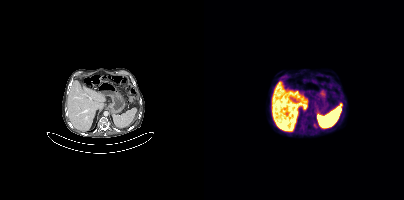
Paired axial CT (left) and PSMA PET (right), 18F-PSMA tracer. Acquired on Siemens Biograph mCT Flow 20. Slice 235 of 425. Coordinates are pixels of the whole 404×200 image, on the PET (right) panel. PSMA-avid tumor lesion bounding box (x0, y0)-(x1, y1): (313, 123)-(317, 128).